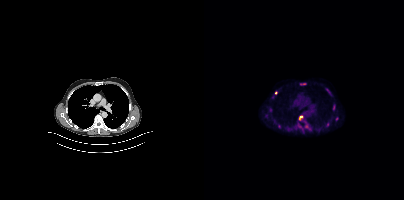
Coordinates are pixels of the whole 404×200 image, on the PET (right) panel. PSMA-avid tumor lesion bounding boxes (x0, y0)-(x1, y1): (300, 83)-(306, 85); (333, 104)-(335, 110); (326, 122)-(329, 126). Small PSMA-avid foci (2 to 4 PET voxels across) near (center x, center y): (275, 92); (300, 117); (336, 118); (270, 110); (272, 97). Two-panel axial: CT | PSMA PET, [18F]PSMA-1007 tracer. Slice 282 of 413. PET matrix 200×200, 4.1 mm in-plane voxel size.